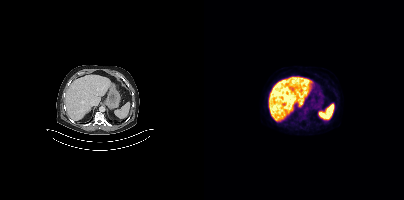
modality: PSMA PET/CT | tracer: 18F | view: axial | PET matrix: 200×200
This slice has no annotated PSMA-avid lesion.